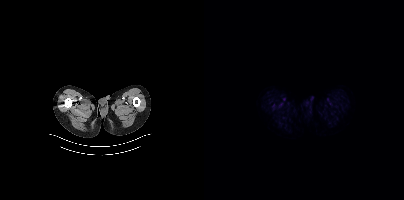
Technique: Two-panel axial: CT | PSMA PET, [18F]PSMA-1007 tracer. acquired on Siemens Biograph mCT Flow 20. slice 23 of 401. PET matrix 200×200, 4.1 mm in-plane voxel size.
Findings: No tumor lesions annotated on this slice.